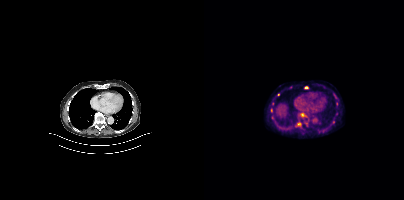
Coordinates are pixels of the whole 404×200 image, on the PET (right) panel. (showing 7 of 8 foci) Small PSMA-avid foci (2 to 4 PET voxels across) near (center x, center y): (302, 114) | (299, 124) | (272, 117) | (306, 87) | (336, 103) | (271, 110) | (278, 94).
modality: PSMA PET/CT | tracer: 18F | view: axial